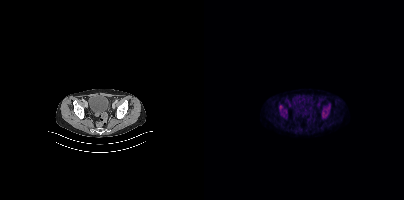
Technique: Two-panel axial: CT | PSMA PET, 18F-PSMA tracer. slice 87 of 413. PET matrix 200×200, 4.1 mm in-plane voxel size.
Findings: Only PSMA-avid lesion pieces thinner than 2 PET voxels on this slice (not listed).